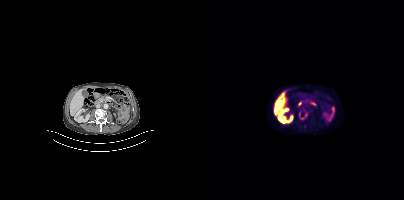
modality: PSMA PET/CT | tracer: 18F | view: axial | PET matrix: 200×200
Coordinates are pixels of the whole 404×200 image, on the PET (right) panel. (showing 1 of 2 foci) PSMA-avid tumor lesion bounding box (x1, y1, x2, y2): x1=299 y1=112 x2=307 y2=119.